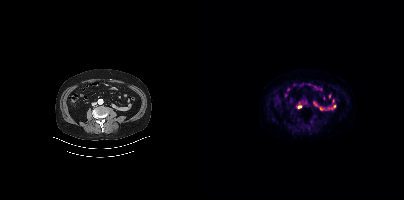
{"modality":"PSMA PET/CT","view":"axial","tracer":"[18F]PSMA-1007","image_size":[404,200],"boxes_on":"pet_panel","coord_format":"x0,y0,x1,y1","lesion_bboxes":[],"small_foci_centers":[[299,106]]}